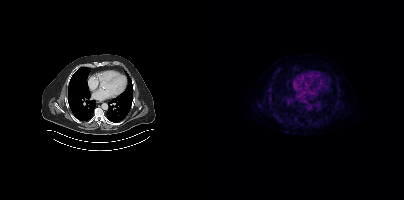
modality: PSMA PET/CT | tracer: 18F | view: axial
Coordinates are pixels of the whole 404×200 image, on the PET (right) panel. PSMA-avid tumor lesion bounding box (x0, y0)-(x1, y1): (279, 119)-(283, 122).